The face region was removed for patient privacy by blanking a rectangle over the head. Two-panel axial: CT | PSMA PET, 18F tracer. Acquired on Siemens Biograph mCT Flow 20. Slice 445 of 464. PET matrix 200×200, 4.1 mm in-plane voxel size.
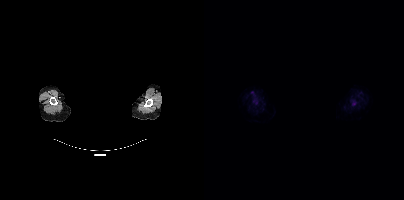
Coordinates are pixels of the whole 404×200 image, on the PET (right) panel. PSMA-avid tumor lesion bounding boxes (partial; 1 more focus not listed):
| # | x0 | y0 | x1 | y1 |
|---|---|---|---|---|
| 1 | 253 | 99 | 259 | 105 |